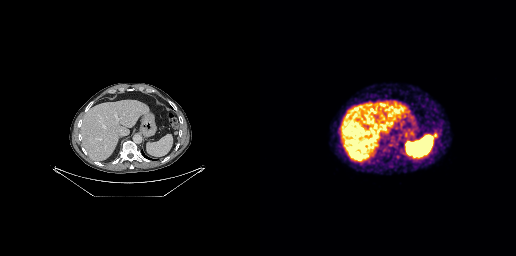
{"modality":"PSMA PET/CT","view":"axial","tracer":"68Ga-PSMA","image_size":[516,256],"boxes_on":"pet_panel","coord_format":"x0,y0,x1,y1","lesion_bboxes":[[434,132,438,138]]}